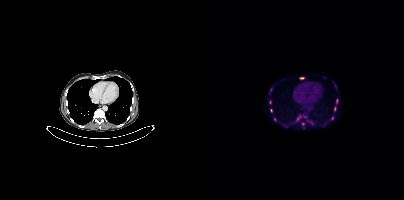
Paired axial CT (left) and PSMA PET (right), 18F-PSMA tracer. PET matrix 200×200, 4.1 mm in-plane voxel size.
Coordinates are pixels of the whole 404×200 image, on the PET (right) panel. PSMA-avid tumor lesion bounding boxes (partial; 4 more foci not listed):
| # | x0 | y0 | x1 | y1 |
|---|---|---|---|---|
| 1 | 300 | 77 | 304 | 79 |
Small PSMA-avid foci (2 to 4 PET voxels across) near (center x, center y): (334, 108); (271, 110); (336, 100); (303, 123); (297, 119); (270, 102).